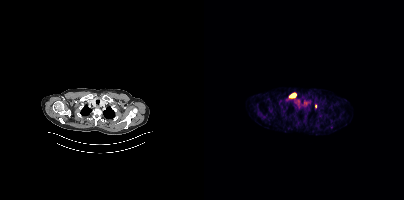
Coordinates are pixels of the whole 404×200 image, on the PET (right) panel. (showing 1 of 2 foci) PSMA-avid tumor lesion bounding box (x0,y0,x1,y1): [290,93,295,96].